- Paired axial CT (left) and PSMA PET (right), 18F tracer
- acquired on Siemens Biograph mCT Flow 20
- slice position z = -770 mm
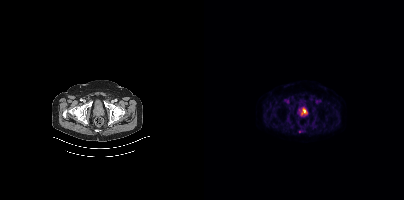
Findings: Coordinates are pixels of the whole 404×200 image, on the PET (right) panel. Small PSMA-avid focus (2 to 4 PET voxels across) near (center x, center y): (299, 131).